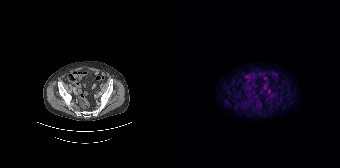
No tumor lesions annotated on this slice.